Two-panel axial: CT | PSMA PET, 68Ga-PSMA tracer. Slice position z = -677 mm. PET matrix 200×200, 4.1 mm in-plane voxel size.
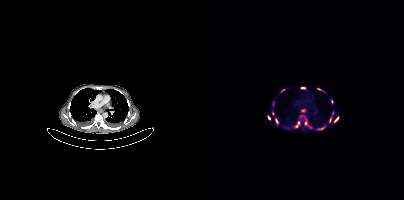
Coordinates are pixels of the whole 404×200 image, on the PET (right) panel. PSMA-avid tumor lesion bounding boxes (partial; 2 more foci not listed):
| # | x0 | y0 | x1 | y1 |
|---|---|---|---|---|
| 1 | 307 | 125 | 312 | 128 |
| 2 | 295 | 122 | 299 | 127 |
| 3 | 334 | 117 | 338 | 122 |
| 4 | 317 | 88 | 321 | 90 |
Small PSMA-avid foci (2 to 4 PET voxels across) near (center x, center y): (282, 90); (332, 101); (269, 117); (302, 87); (272, 113); (305, 123); (273, 103); (276, 120); (324, 126); (322, 128).